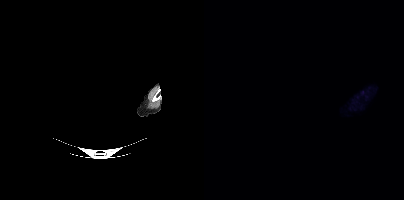
{"modality":"PSMA PET/CT","view":"axial","tracer":"18F","image_size":[404,200],"boxes_on":"pet_panel","coord_format":"x0,y0,x1,y1","psma_avid_lesions":false,"deidentification":"face masked with black rectangle"}